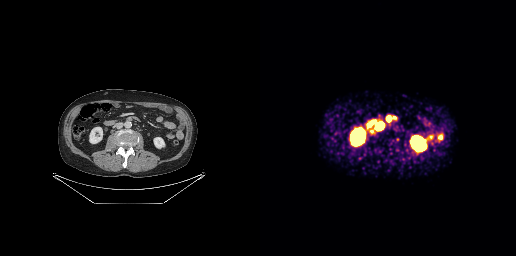
Coordinates are pixels of the whole 516×256 image, on the PET (right) panel. PSMA-avid tumor lesion bounding boxes (x0, y0)-(x1, y1): (376, 122)-(383, 129) | (370, 129)-(375, 134) | (386, 116)-(390, 121).